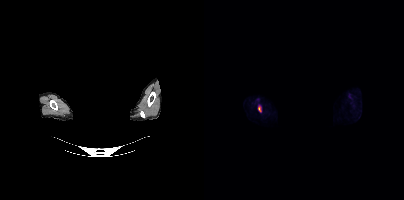
{"modality":"PSMA PET/CT","view":"axial","tracer":"18F-PSMA","image_size":[404,200],"boxes_on":"pet_panel","coord_format":"x0,y0,x1,y1","partial":true,"lesion_bboxes":[[257,104,261,112]],"redaction":"rectangular block over head set to black"}